Technique: Left: CT. Right: PSMA PET, same axial level, 18F tracer.
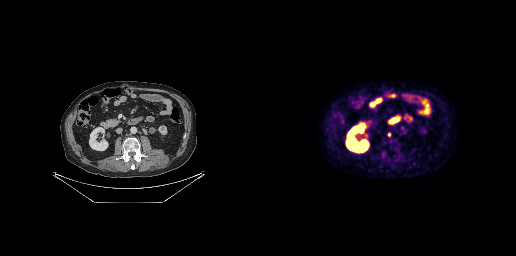
Findings: Coordinates are pixels of the whole 516×256 image, on the PET (right) panel. Small PSMA-avid focus (2 to 4 PET voxels across) near (center x, center y): (389, 134).